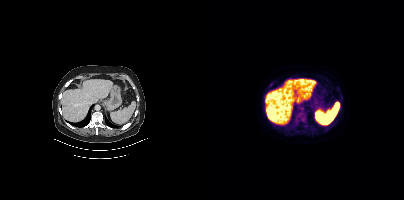
Coordinates are pixels of the whole 404×200 image, on the PET (right) panel. PSMA-avid tumor lesion bounding boxes (x0, y0)-(x1, y1): (293, 111)-(305, 126) | (302, 120)-(307, 125). Small PSMA-avid focus (2 to 4 PET voxels across) near (center x, center y): (340, 97). Two-panel axial: CT | PSMA PET, [18F]PSMA-1007 tracer. PET matrix 200×200, 4.1 mm in-plane voxel size.